Technique: Paired axial CT (left) and PSMA PET (right), 18F tracer. slice position z = -1522 mm. PET matrix 200×200, 4.1 mm in-plane voxel size.
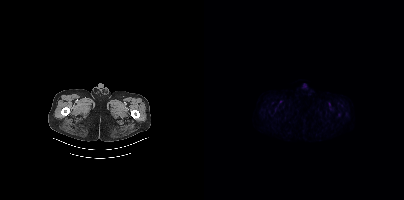
Findings: No tumor lesions annotated on this slice.